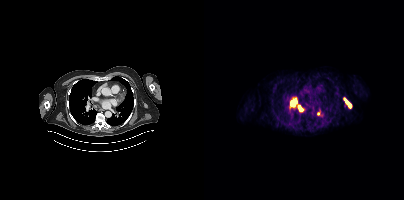
{"modality":"PSMA PET/CT","view":"axial","tracer":"[68Ga]Ga-PSMA-11","image_size":[404,200],"boxes_on":"pet_panel","coord_format":"x0,y0,x1,y1","lesion_bboxes":[[344,98,351,107],[291,98,296,105],[298,106,302,110]],"small_foci_centers":[[318,113]]}